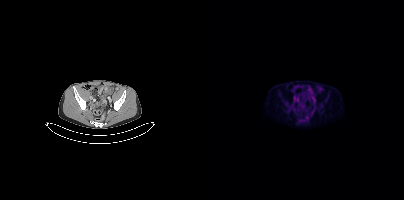
{"image_size":[404,200],"boxes_on":"pet_panel","coord_format":"x0,y0,x1,y1","lesion_bboxes":[],"small_foci_centers":[[287,112]],"modality":"PSMA PET/CT","view":"axial","tracer":"[18F]PSMA-1007"}